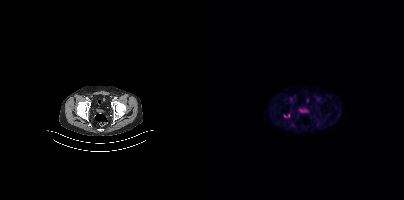
{"modality":"PSMA PET/CT","view":"axial","tracer":"18F","image_size":[404,200],"boxes_on":"pet_panel","coord_format":"x0,y0,x1,y1","lesion_bboxes":[],"small_foci_centers":[[288,115]]}